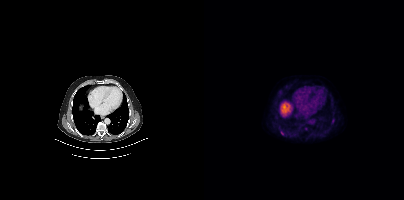
Coordinates are pixels of the whole 404×200 image, on the PET (right) panel. Small PSMA-avid focus (2 to 4 PET voxels across) near (center x, center y): (281, 132).